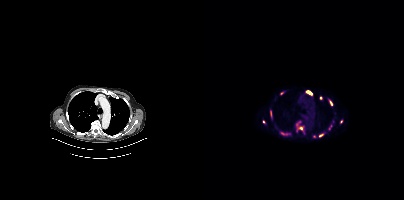
Findings: Coordinates are pixels of the whole 404×200 image, on the PET (right) panel. (showing 11 of 15 foci) PSMA-avid tumor lesion bounding boxes (x0, y0)-(x1, y1): (298, 127)-(303, 130) | (328, 125)-(332, 130) | (307, 91)-(312, 94) | (319, 133)-(323, 136) | (270, 111)-(271, 117) | (330, 101)-(332, 105) | (282, 133)-(287, 134). Small PSMA-avid foci (2 to 4 PET voxels across) near (center x, center y): (263, 122) | (320, 97) | (281, 93) | (313, 136).
Technique: Two-panel axial: CT | PSMA PET, 68Ga-PSMA tracer. acquired on Siemens Biograph mCT Flow 20.